Left: CT. Right: PSMA PET, same axial level, [68Ga]Ga-PSMA-11 tracer. Slice position z = -1082 mm.
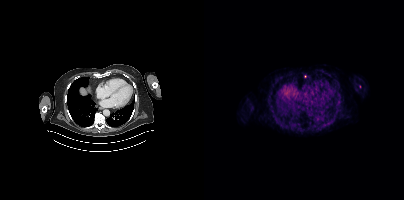
Coordinates are pixels of the whole 404×200 image, on the PET (right) panel. Small PSMA-avid focus (2 to 4 PET voxels across) near (center x, center y): (305, 76).